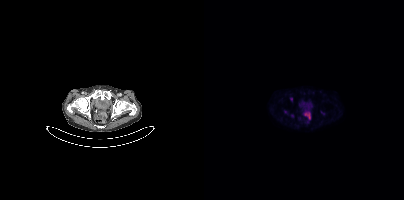
{"modality":"PSMA PET/CT","view":"axial","tracer":"[18F]PSMA-1007","image_size":[404,200],"boxes_on":"pet_panel","coord_format":"x0,y0,x1,y1","psma_avid_lesions":false}